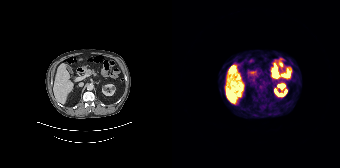
Findings: No PSMA-avid tumor lesions on this slice.
- Left: CT. Right: PSMA PET, same axial level, [68Ga]Ga-PSMA-11 tracer
- acquired on Siemens Biograph 64-4R TruePoint
- slice 109 of 195
- PET matrix 168×168, 4.1 mm in-plane voxel size